Paired axial CT (left) and PSMA PET (right), [18F]PSMA-1007 tracer. Slice position z = 10 mm. PET matrix 200×200, 4.1 mm in-plane voxel size.
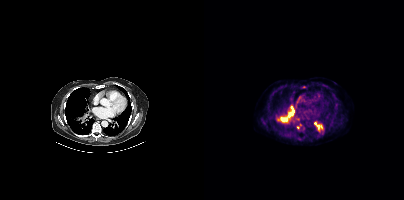
Coordinates are pixels of the whole 404×200 image, on the PET (right) panel. PSMA-avid tumor lesion bounding boxes (partial; 2 more foci not listed):
| # | x0 | y0 | x1 | y1 |
|---|---|---|---|---|
| 1 | 276 | 106 | 294 | 122 |
| 2 | 317 | 125 | 323 | 130 |
| 3 | 301 | 86 | 305 | 88 |
Small PSMA-avid foci (2 to 4 PET voxels across) near (center x, center y): (298, 127); (315, 123).